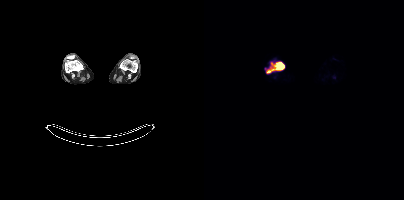
Coordinates are pixels of the whole 404×200 image, on the PET (right) panel. PSMA-avid tumor lesion bounding boxes:
| # | x0 | y0 | x1 | y1 |
|---|---|---|---|---|
| 1 | 266 | 62 | 284 | 73 |
Two-panel axial: CT | PSMA PET, [18F]PSMA-1007 tracer. Slice position z = -1389 mm. PET matrix 200×200, 4.1 mm in-plane voxel size.